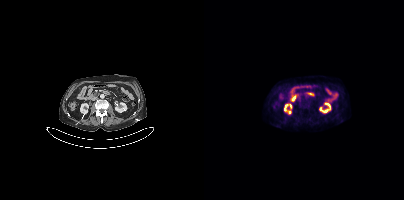
No PSMA-avid tumor lesions on this slice. Two-panel axial: CT | PSMA PET, [18F]PSMA-1007 tracer. Acquired on Siemens Biograph mCT Flow 20.